Paired axial CT (left) and PSMA PET (right), [18F]PSMA-1007 tracer. Slice 288 of 413.
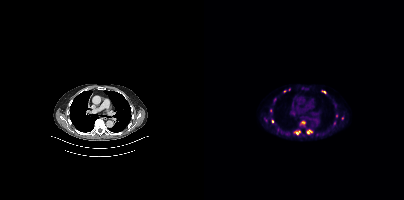
Coordinates are pixels of the whole 404×200 image, on the PET (right) panel. PSMA-avid tumor lesion bounding boxes (partial; 1 more focus not listed):
| # | x0 | y0 | x1 | y1 |
|---|---|---|---|---|
| 1 | 322 | 90 | 326 | 93 |
Small PSMA-avid foci (2 to 4 PET voxels across) near (center x, center y): (272, 121); (284, 91); (297, 133); (270, 110); (307, 132).